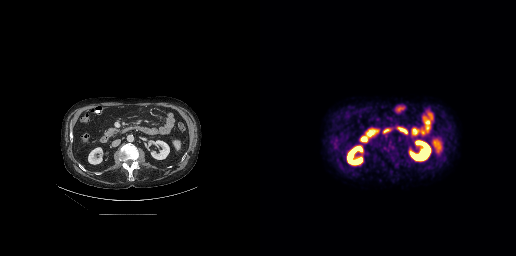
- Left: CT. Right: PSMA PET, same axial level, [18F]PSMA-1007 tracer
- slice position z = -441 mm
- PET matrix 256×256, 2.7 mm in-plane voxel size
Findings: No tumor lesions annotated on this slice.